Two-panel axial: CT | PSMA PET, 68Ga-PSMA tracer. Slice position z = -608 mm.
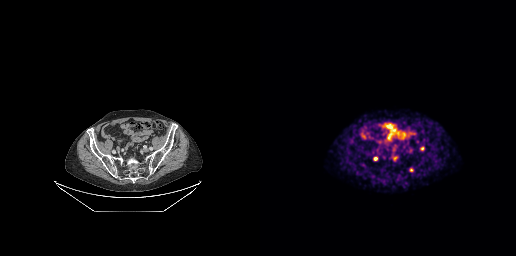
Coordinates are pixels of the whole 516×256 image, on the PET (right) panel. PSMA-avid tumor lesion bounding boxes (x0,y0,x1,y1): [393,156,397,160] [373,157,377,160]. Small PSMA-avid foci (2 to 4 PET voxels across) near (center x, center y): (351, 140) (411, 170) (393, 149).